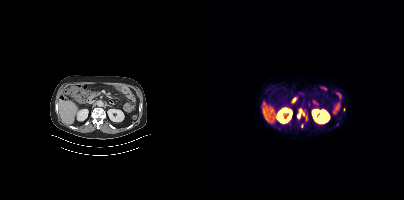
modality: PSMA PET/CT | tracer: 18F | view: axial
Coordinates are pixels of the whole 404×200 image, on the PET (right) panel. Small PSMA-avid foci (2 to 4 PET voxels across) near (center x, center y): (298, 115) | (303, 114) | (300, 111).